modality: PSMA PET/CT | tracer: 18F | view: axial
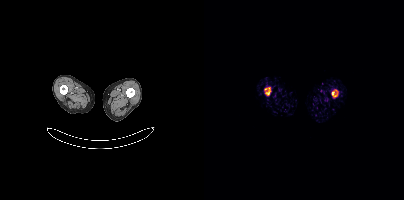
Coordinates are pixels of the whole 404×200 image, on the PET (right) panel. PSMA-avid tumor lesion bounding boxes (x0,y0,x1,y1): [264,87,271,95], [331,89,338,97].